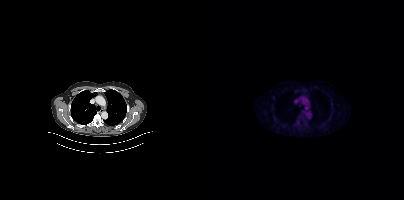
Two-panel axial: CT | PSMA PET, [18F]PSMA-1007 tracer. Slice position z = -489 mm. This slice has no annotated PSMA-avid lesion.